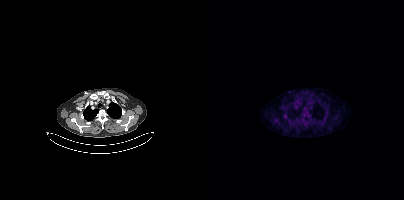
Coordinates are pixels of the whole 404×200 image, on the PET (right) panel. Small PSMA-avid foci (2 to 4 PET voxels across) near (center x, center y): (303, 116); (284, 116).